- Left: CT. Right: PSMA PET, same axial level, [18F]PSMA-1007 tracer
- slice 119 of 454
- PET matrix 200×200, 4.1 mm in-plane voxel size
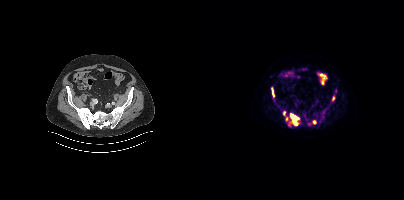
Findings: Coordinates are pixels of the whole 404×200 image, on the PET (right) panel. (showing 5 of 7 foci) PSMA-avid tumor lesion bounding boxes (x0,y0,x1,y1): [283,111,299,126] [313,119,321,124] [271,88,274,95]. Small PSMA-avid foci (2 to 4 PET voxels across) near (center x, center y): (333, 98) (335, 90).